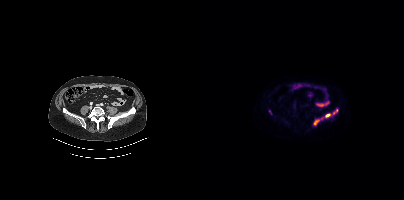
Coordinates are pixels of the whole 404×200 image, on the PET (right) panel. PSMA-avid tumor lesion bounding boxes (x0,y0,x1,y1): [314,113,330,124] [333,109,337,113]. Small PSMA-avid focus (2 to 4 PET voxels across) near (center x, center y): (269, 111).
modality: PSMA PET/CT | tracer: 18F-PSMA | view: axial | PET matrix: 200×200